Technique: Left: CT. Right: PSMA PET, same axial level, 18F-PSMA tracer. acquired on Siemens Biograph 64-4R TruePoint. slice 75 of 165. PET matrix 168×168, 4.1 mm in-plane voxel size.
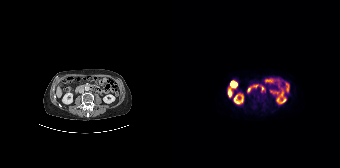
Findings: Coordinates are pixels of the whole 340×168 image, on the PET (right) panel. Small PSMA-avid focus (2 to 4 PET voxels across) near (center x, center y): (262, 88).